Technique: Left: CT. Right: PSMA PET, same axial level, [18F]PSMA-1007 tracer. acquired on Siemens Biograph mCT Flow 20.
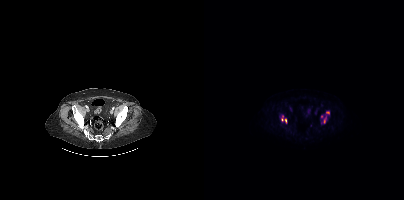
Findings: Coordinates are pixels of the whole 404×200 image, on the PET (right) panel. (showing 4 of 5 foci) PSMA-avid tumor lesion bounding box (x0, y0)-(x1, y1): (323, 116)-(326, 123). Small PSMA-avid foci (2 to 4 PET voxels across) near (center x, center y): (327, 112) | (321, 116) | (285, 120).